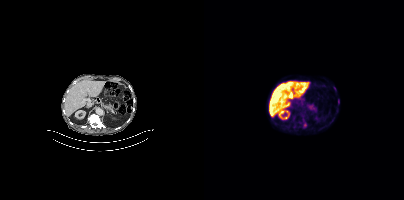
{"image_size":[404,200],"boxes_on":"pet_panel","coord_format":"x0,y0,x1,y1","lesion_bboxes":[],"small_foci_centers":[[338,101],[304,124]],"modality":"PSMA PET/CT","view":"axial","tracer":"[18F]PSMA-1007"}